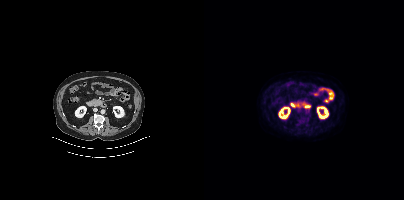
{"modality":"PSMA PET/CT","view":"axial","tracer":"18F-PSMA","image_size":[404,200],"boxes_on":"pet_panel","coord_format":"x0,y0,x1,y1","psma_avid_lesions":false}